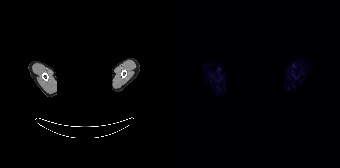
No PSMA-avid tumor lesions on this slice.
deidentification: face masked with black rectangle | modality: PSMA PET/CT | tracer: 68Ga-PSMA | view: axial | PET matrix: 168×168